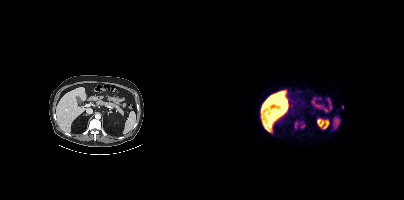
Coordinates are pixels of the whole 404×200 image, on the PET (right) panel. PSMA-avid tumor lesion bounding box (x0, y0)-(x1, y1): (295, 122)-(297, 127). Small PSMA-avid foci (2 to 4 PET voxels across) near (center x, center y): (342, 107) | (302, 126). Paired axial CT (left) and PSMA PET (right), 18F tracer. Acquired on Siemens Biograph mCT Flow 20. Slice position z = -700 mm. PET matrix 200×200, 4.1 mm in-plane voxel size.